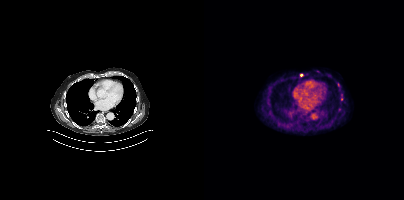
Coordinates are pixels of the whole 404×200 image, on the PET (right) panel. Small PSMA-avid foci (2 to 4 PET voxels across) near (center x, center y): (338, 84) | (301, 75) | (341, 99).